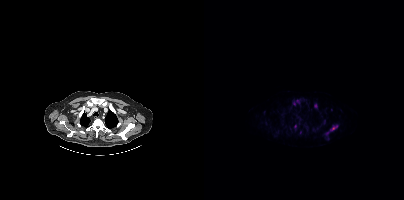
Coordinates are pixels of the whole 404×200 image, on the PET (right) panel. PSMA-avid tumor lesion bounding boxes (partial; 2 more foci not listed):
| # | x0 | y0 | x1 | y1 |
|---|---|---|---|---|
| 1 | 330 | 125 | 337 | 130 |
Small PSMA-avid foci (2 to 4 PET voxels across) near (center x, center y): (315, 105); (295, 126); (328, 138).
Two-panel axial: CT | PSMA PET, [18F]PSMA-1007 tracer. PET matrix 200×200, 4.1 mm in-plane voxel size.